Paired axial CT (left) and PSMA PET (right), [18F]PSMA-1007 tracer. Acquired on Siemens Biograph mCT Flow 20. Slice 157 of 417. PET matrix 200×200, 4.1 mm in-plane voxel size.
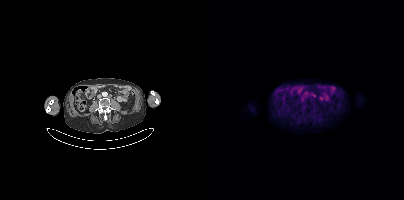
Coordinates are pixels of the whole 404×200 image, on the PET (right) panel. (showing 2 of 3 foci) Small PSMA-avid foci (2 to 4 PET voxels across) near (center x, center y): (301, 98) (305, 93).